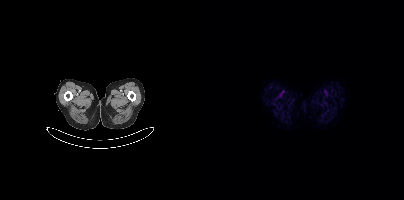
modality: PSMA PET/CT | tracer: 18F | view: axial | PET matrix: 200×200
No tumor lesions annotated on this slice.